Paired axial CT (left) and PSMA PET (right), 68Ga-PSMA tracer. Acquired on Siemens Biograph 64-4R TruePoint. PET matrix 168×168, 4.1 mm in-plane voxel size.
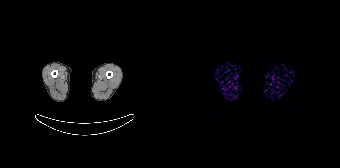
No PSMA-avid tumor lesions on this slice.